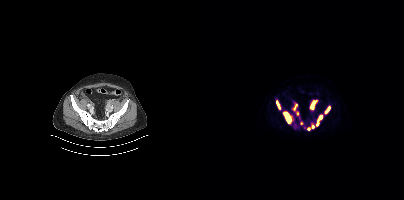
Coordinates are pixels of the whole 404×200 image, on the PET (right) panel. PSMA-avid tumor lesion bounding boxes (x0,y0,x1,y1): [283,111,291,123] [310,100,317,109] [316,114,322,126] [324,106,330,113] [276,100,280,109] [307,124,314,130] [293,104,297,110]. Small PSMA-avid foci (2 to 4 PET voxels across) near (center x, center y): (297, 113) (301, 123).
modality: PSMA PET/CT | tracer: 18F-PSMA | view: axial | PET matrix: 200×200